Paired axial CT (left) and PSMA PET (right), 18F-PSMA tracer. Slice position z = -1551 mm. PET matrix 200×200, 4.1 mm in-plane voxel size.
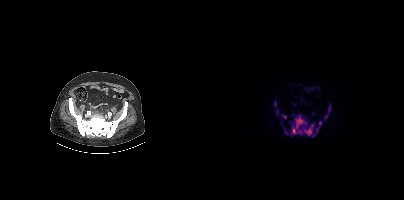
Coordinates are pixels of the whole 404×200 image, on the PET (right) panel. (showing 6 of 9 foci) PSMA-avid tumor lesion bounding boxes (x0, y0)-(x1, y1): (290, 114)-(321, 137); (328, 104)-(330, 112); (324, 114)-(328, 119); (282, 115)-(286, 118); (285, 131)-(288, 135). Small PSMA-avid focus (2 to 4 PET voxels across) near (center x, center y): (274, 103).